Left: CT. Right: PSMA PET, same axial level, 18F tracer. Acquired on Siemens Biograph mCT Flow 20. Slice position z = -1321 mm.
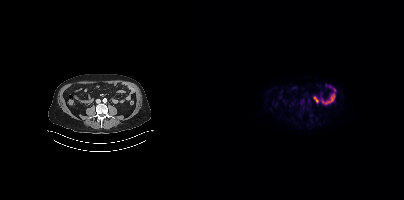
Negative for PSMA-avid disease on this slice.